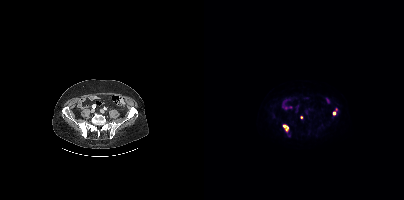
Coordinates are pixels of the whole 404×200 image, on the PET (right) panel. PSMA-avid tumor lesion bounding boxes:
| # | x0 | y0 | x1 | y1 |
|---|---|---|---|---|
| 1 | 283 | 124 | 288 | 131 |
Small PSMA-avid foci (2 to 4 PET voxels across) near (center x, center y): (334, 113); (301, 117).
Paired axial CT (left) and PSMA PET (right), 18F-PSMA tracer. PET matrix 200×200, 4.1 mm in-plane voxel size.